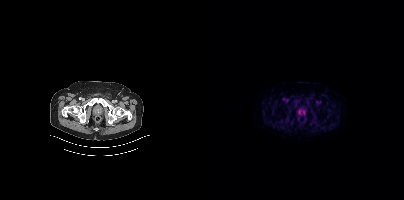
{"image_size":[404,200],"boxes_on":"pet_panel","coord_format":"x0,y0,x1,y1","psma_avid_lesions":false,"modality":"PSMA PET/CT","view":"axial","tracer":"18F"}